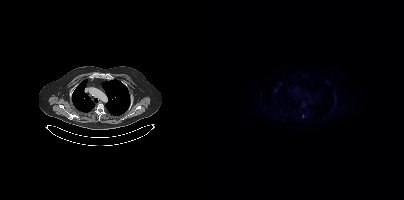
{"modality":"PSMA PET/CT","view":"axial","tracer":"[18F]PSMA-1007","image_size":[404,200],"boxes_on":"pet_panel","coord_format":"x0,y0,x1,y1","lesion_bboxes":[],"small_foci_centers":[[302,116]]}